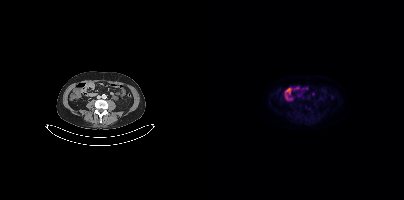
- Left: CT. Right: PSMA PET, same axial level, 18F tracer
- acquired on Siemens Biograph mCT Flow 20
- PET matrix 200×200, 4.1 mm in-plane voxel size
Findings: Negative for PSMA-avid disease on this slice.